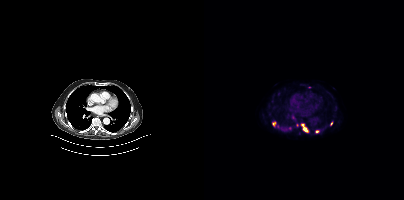
Coordinates are pixels of the whole 404×200 image, on the PET (right) panel. (showing 6 of 9 foci) PSMA-avid tumor lesion bounding boxes (x1, y1, x2, y2): x1=302 y1=124 x2=307 y2=131 | x1=272 y1=122 x2=275 y2=126. Small PSMA-avid foci (2 to 4 PET voxels across) near (center x, center y): (316, 131) | (288, 128) | (309, 87) | (331, 123).